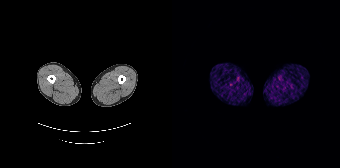
Paired axial CT (left) and PSMA PET (right), 68Ga tracer. No PSMA-avid tumor lesions on this slice.